Paired axial CT (left) and PSMA PET (right), 18F tracer. PET matrix 200×200, 4.1 mm in-plane voxel size.
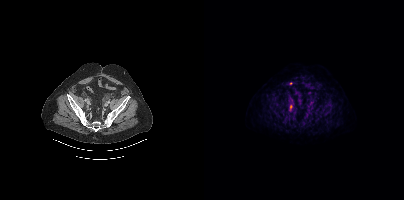
Coordinates are pixels of the whole 404×200 image, on the PET (right) panel. PSMA-avid tumor lesion bounding boxes:
| # | x0 | y0 | x1 | y1 |
|---|---|---|---|---|
| 1 | 290 | 100 | 293 | 110 |
Small PSMA-avid focus (2 to 4 PET voxels across) near (center x, center y): (291, 83).